Technique: Paired axial CT (left) and PSMA PET (right), 18F-PSMA tracer. slice 22 of 367.
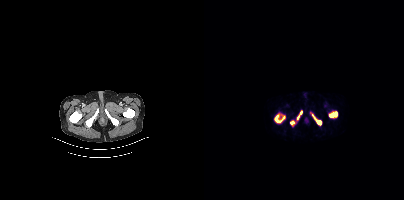
Findings: Coordinates are pixels of the whole 404×200 image, on the PET (right) panel. PSMA-avid tumor lesion bounding boxes (x0,y0,x1,y1): [329,111,337,117], [274,114,285,122], [312,114,321,125], [290,120,295,126], [296,111,302,120].